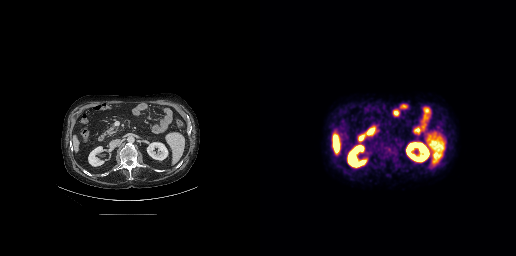
Findings: No PSMA-avid tumor lesions on this slice.
Technique: Left: CT. Right: PSMA PET, same axial level, [18F]PSMA-1007 tracer.